- Two-panel axial: CT | PSMA PET, 18F tracer
- acquired on Siemens Biograph mCT Flow 20
- slice 161 of 429
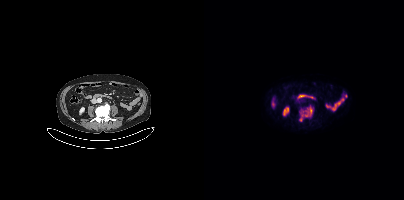
Findings: Coordinates are pixels of the whole 404×200 image, on the PET (right) panel. PSMA-avid tumor lesion bounding box (x1, y1, x2, y2): x1=299 y1=106 x2=312 y2=121.